- Two-panel axial: CT | PSMA PET, 18F tracer
- slice position z = -1278 mm
- PET matrix 200×200, 4.1 mm in-plane voxel size
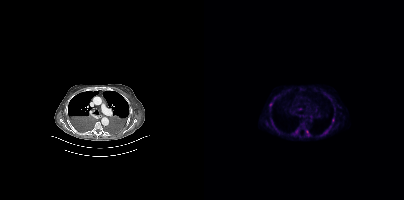
Findings: Coordinates are pixels of the whole 404×200 image, on the PET (right) panel. (showing 6 of 8 foci) PSMA-avid tumor lesion bounding boxes (x0, y0)-(x1, y1): (294, 128)-(299, 134) | (323, 130)-(327, 134). Small PSMA-avid foci (2 to 4 PET voxels across) near (center x, center y): (307, 131) | (270, 104) | (332, 120) | (300, 108).